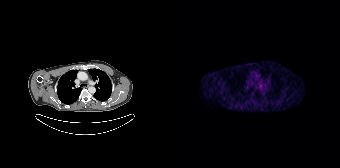
This slice has no annotated PSMA-avid lesion.